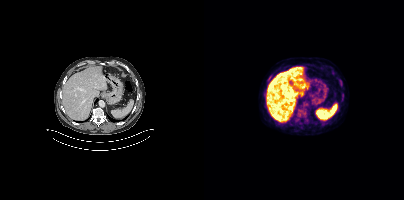
{"modality":"PSMA PET/CT","view":"axial","tracer":"18F","image_size":[404,200],"boxes_on":"pet_panel","coord_format":"x0,y0,x1,y1","partial":true,"lesion_bboxes":[]}